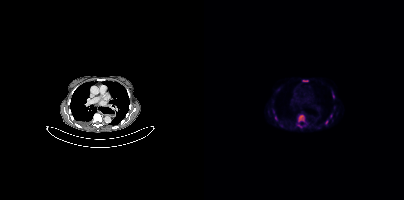
Coordinates are pixels of the whole 404×200 image, on the PET (right) panel. (showing 6 of 7 foci) PSMA-avid tumor lesion bounding boxes (x0, y0)-(x1, y1): (298, 115)-(304, 121); (303, 80)-(307, 81); (325, 120)-(327, 124). Small PSMA-avid foci (2 to 4 PET voxels across) near (center x, center y): (299, 126); (333, 96); (275, 118).